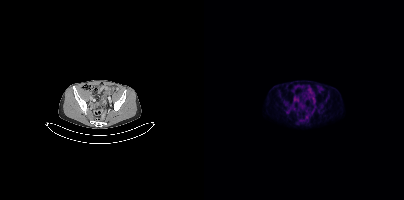
Coordinates are pixels of the whole 404×200 image, on the PET (right) panel. Small PSMA-avid focus (2 to 4 PET voxels across) near (center x, center y): (287, 112). Two-panel axial: CT | PSMA PET, [18F]PSMA-1007 tracer. Acquired on Siemens Biograph mCT Flow 20. Slice position z = 1253 mm. PET matrix 200×200, 4.1 mm in-plane voxel size.